- Left: CT. Right: PSMA PET, same axial level, 18F-PSMA tracer
- acquired on Siemens Biograph mCT Flow 20
- slice position z = -268 mm
- PET matrix 200×200, 4.1 mm in-plane voxel size
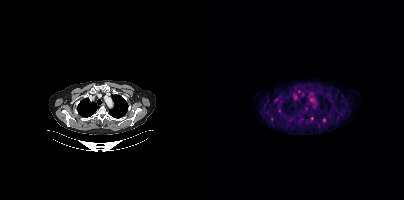
Findings: Coordinates are pixels of the whole 404×200 image, on the PET (right) panel. Small PSMA-avid foci (2 to 4 PET voxels across) near (center x, center y): (324, 119) | (279, 110) | (271, 118) | (311, 118).